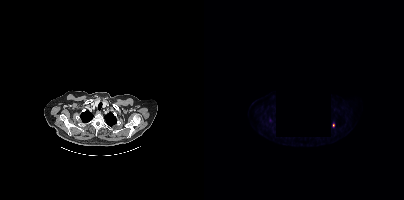
Coordinates are pixels of the whole 404×200 image, on the PET (right) panel. Small PSMA-avid focus (2 to 4 PET voxels across) near (center x, center y): (333, 125). Part of this slice was blanked for de-identification. Two-panel axial: CT | PSMA PET, [18F]PSMA-1007 tracer.